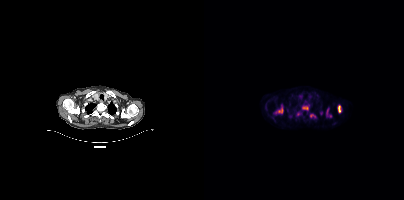
Findings: Coordinates are pixels of the whole 404×200 image, on the PET (right) panel. (showing 6 of 9 foci) PSMA-avid tumor lesion bounding boxes (x0, y0)-(x1, y1): (274, 107)-(283, 114) / (302, 106)-(308, 109) / (338, 105)-(340, 111) / (310, 114)-(315, 117) / (326, 108)-(328, 115). Small PSMA-avid focus (2 to 4 PET voxels across) near (center x, center y): (330, 116).
- Paired axial CT (left) and PSMA PET (right), 18F-PSMA tracer
- acquired on Siemens Biograph mCT Flow 20
- slice position z = 468 mm